modality: PSMA PET/CT | tracer: [18F]PSMA-1007 | view: axial
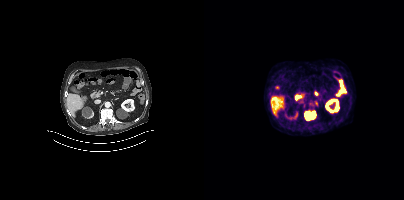
Coordinates are pixels of the whole 404×200 image, on the PET (right) panel. PSMA-avid tumor lesion bounding box (x0,y0,x1,y1): [304,111,315,120].